modality: PSMA PET/CT | tracer: [68Ga]Ga-PSMA-11 | view: axial | PET matrix: 200×200
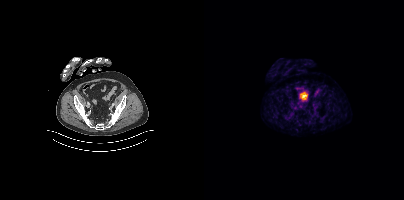
No PSMA-avid tumor lesions on this slice.